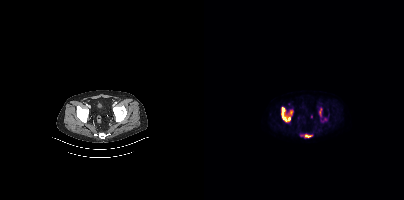
Coordinates are pixels of the whole 404×200 image, on the PET (right) panel. PSMA-avid tumor lesion bounding boxes (x1, y1, x2, y2): x1=281 y1=108 x2=290 y2=121 / x1=305 y1=134 x2=311 y2=137 / x1=319 y1=108 x2=321 y2=115. Small PSMA-avid focus (2 to 4 PET voxels across) near (center x, center y): (291, 112).
modality: PSMA PET/CT | tracer: [18F]PSMA-1007 | view: axial | PET matrix: 200×200